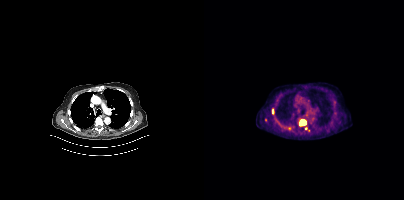
Findings: Coordinates are pixels of the whole 404×200 image, on the PET (right) panel. (showing 3 of 4 foci) PSMA-avid tumor lesion bounding box (x0, y0)-(x1, y1): (299, 119)-(306, 126). Small PSMA-avid foci (2 to 4 PET voxels across) near (center x, center y): (272, 111) | (265, 119).
Technique: Left: CT. Right: PSMA PET, same axial level, [18F]PSMA-1007 tracer. acquired on Siemens Biograph mCT Flow 20. slice 288 of 397. PET matrix 200×200, 4.1 mm in-plane voxel size.